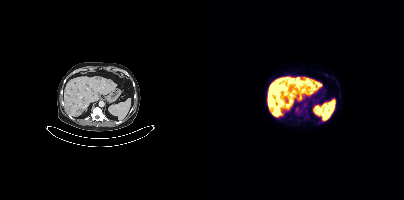
Coordinates are pixels of the whole 404×200 image, on the PET (right) panel. PSMA-avid tumor lesion bounding boxes (x0, y0)-(x1, y1): (271, 107)-(279, 115) | (295, 107)-(300, 112) | (270, 98)-(275, 103). Two-panel axial: CT | PSMA PET, 18F tracer. Acquired on Siemens Biograph mCT Flow 20.